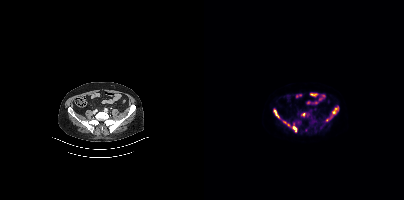
Findings: Coordinates are pixels of the whole 404×200 image, on the PET (right) panel. (showing 6 of 7 foci) PSMA-avid tumor lesion bounding boxes (x0, y0)-(x1, y1): (332, 107)-(338, 113) | (274, 109)-(279, 117) | (293, 126)-(296, 131). Small PSMA-avid foci (2 to 4 PET voxels across) near (center x, center y): (303, 114) | (326, 119) | (288, 124).
- Left: CT. Right: PSMA PET, same axial level, [18F]PSMA-1007 tracer
- acquired on Siemens Biograph mCT Flow 20